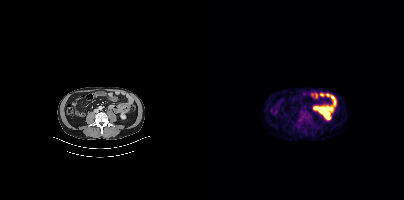
Coordinates are pixels of the whole 404×200 image, on the PET (right) panel. PSMA-avid tumor lesion bounding box (x0, y0)-(x1, y1): (299, 111)-(310, 123).